Left: CT. Right: PSMA PET, same axial level, 68Ga-PSMA tracer.
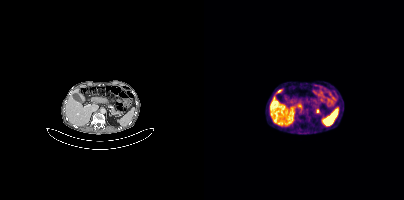
Coordinates are pixels of the whole 404×200 image, on the PET (right) panel. PSMA-avid tumor lesion bounding boxes:
| # | x0 | y0 | x1 | y1 |
|---|---|---|---|---|
| 1 | 316 | 109 | 319 | 113 |